Technique: Two-panel axial: CT | PSMA PET, [18F]PSMA-1007 tracer. acquired on Siemens Biograph mCT Flow 20.
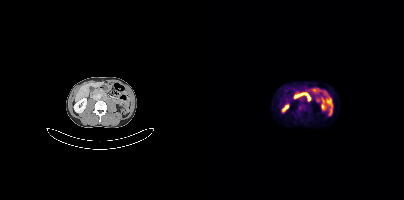
Findings: Coordinates are pixels of the whole 404×200 image, on the PET (right) panel. PSMA-avid tumor lesion bounding box (x0,y0,x1,y1): [298,105,304,110].